Paired axial CT (left) and PSMA PET (right), [18F]PSMA-1007 tracer. Acquired on Siemens Biograph mCT Flow 20. PET matrix 200×200, 4.1 mm in-plane voxel size.
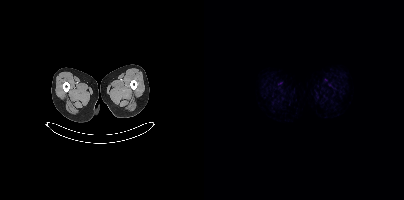
Negative for PSMA-avid disease on this slice.